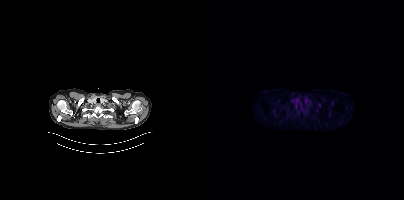
No PSMA-avid tumor lesions on this slice.